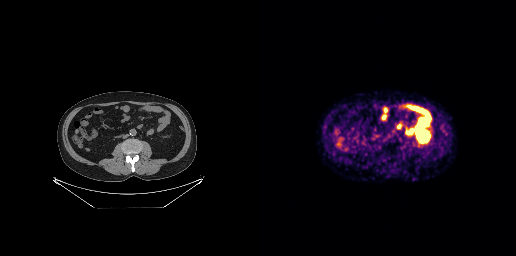
This slice has no annotated PSMA-avid lesion. Two-panel axial: CT | PSMA PET, 68Ga tracer.